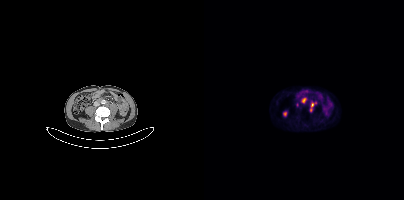
Coordinates are pixels of the whole 404×200 image, on the PET (right) panel. (showing 2 of 3 foci) PSMA-avid tumor lesion bounding boxes (x0,y0,x1,y1): [310,103,313,111]; [302,98,305,102].